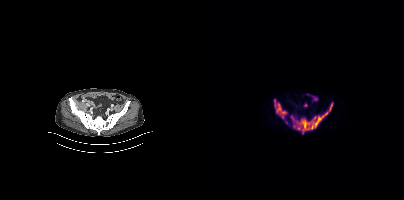
{"modality":"PSMA PET/CT","view":"axial","tracer":"18F-PSMA","image_size":[404,200],"boxes_on":"pet_panel","coord_format":"x0,y0,x1,y1","lesion_bboxes":[[291,103,333,133],[274,99,286,118]],"small_foci_centers":[[286,122]]}